modality: PSMA PET/CT | tracer: 18F | view: axial | PET matrix: 200×200
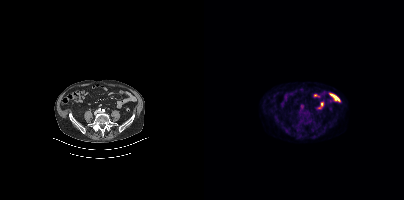
Negative for PSMA-avid disease on this slice.